Paired axial CT (left) and PSMA PET (right), [18F]PSMA-1007 tracer. Acquired on Siemens Biograph mCT Flow 20. Slice position z = -1354 mm.
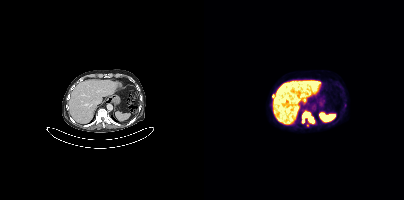
Coordinates are pixels of the whole 404×200 image, on the PET (right) panel. PSMA-avid tumor lesion bounding boxes (partial; 1 more focus not listed):
| # | x0 | y0 | x1 | y1 |
|---|---|---|---|---|
| 1 | 302 | 112 | 314 | 123 |
| 2 | 272 | 94 | 274 | 98 |